Technique: Left: CT. Right: PSMA PET, same axial level, [18F]PSMA-1007 tracer. acquired on Siemens Biograph mCT Flow 20. slice position z = 300 mm. PET matrix 200×200, 4.1 mm in-plane voxel size.
Note: A rectangular block over the head has been blanked out for de-identification.
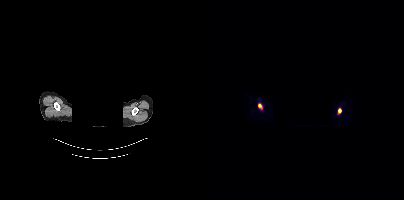
Findings: Coordinates are pixels of the whole 404×200 image, on the PET (right) panel. PSMA-avid tumor lesion bounding boxes (x1, y1, x2, y2): x1=338 y1=108 x2=341 y2=113 | x1=258 y1=104 x2=261 y2=108.